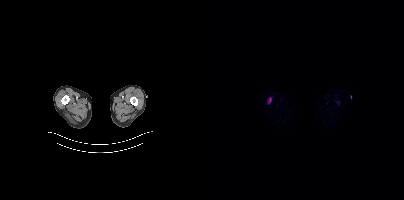
modality: PSMA PET/CT | tracer: 18F | view: axial | PET matrix: 200×200
Coordinates are pixels of the whole 404×200 image, on the PET (right) panel. PSMA-avid tumor lesion bounding box (x0,y0,x1,y1): [268,98,271,102].